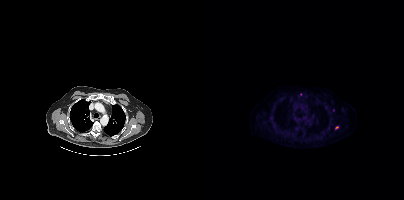
Coordinates are pixels of the whole 404×200 image, on the PET (right) panel. (showing 2 of 3 foci) Small PSMA-avid foci (2 to 4 PET voxels across) near (center x, center y): (337, 127) / (300, 94).